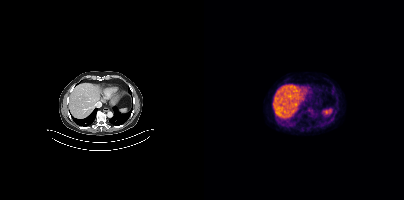
Negative for PSMA-avid disease on this slice.